modality: PSMA PET/CT | tracer: 18F-PSMA | view: axial | PET matrix: 256×256
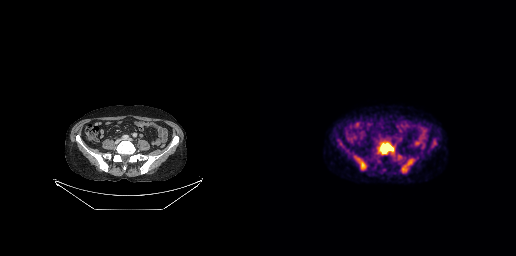
Coordinates are pixels of the whole 516×256 image, on the PET (right) panel. PSMA-avid tumor lesion bounding boxes (x0,y0,x1,y1): [380,143,393,153]; [402,159,413,172]; [356,158,365,169]. Small PSMA-avid focus (2 to 4 PET voxels across) near (center x, center y): (399, 156).